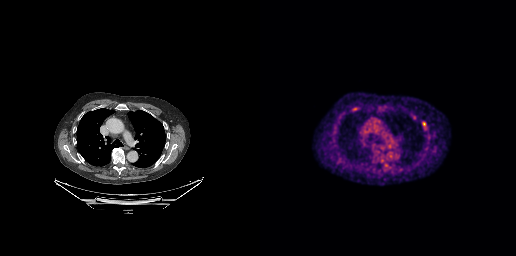
Coordinates are pixels of the whole 516×256 image, on the PET (right) panel. Small PSMA-avid focus (2 to 4 PET voxels across) near (center x, center y): (424, 123).